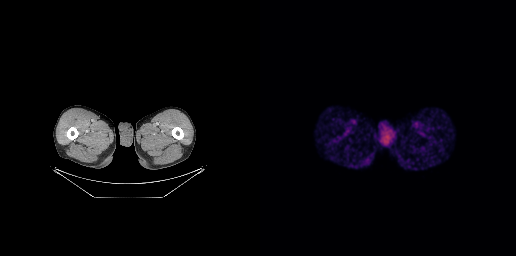
Paired axial CT (left) and PSMA PET (right), 68Ga-PSMA tracer. No tumor lesions annotated on this slice.